Technique: Paired axial CT (left) and PSMA PET (right), [18F]PSMA-1007 tracer. acquired on Siemens Biograph mCT Flow 20. slice 316 of 411. PET matrix 200×200, 4.1 mm in-plane voxel size.
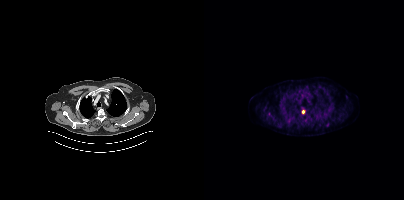
Findings: Coordinates are pixels of the whole 404×200 image, on the PET (right) panel. Small PSMA-avid focus (2 to 4 PET voxels across) near (center x, center y): (302, 111).